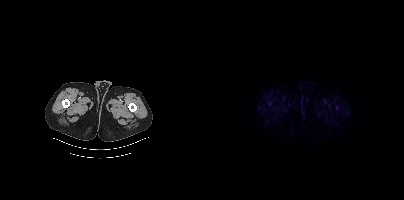
Technique: Two-panel axial: CT | PSMA PET, 18F tracer.
Findings: Negative for PSMA-avid disease on this slice.